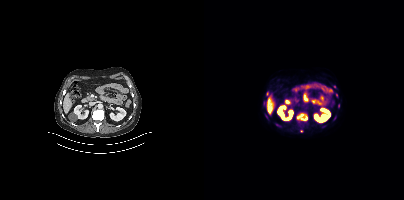
Coordinates are pixels of the whole 404×200 image, on the PET (right) panel. PSMA-avid tumor lesion bounding boxes (partial; 2 more foci not listed):
| # | x0 | y0 | x1 | y1 |
|---|---|---|---|---|
| 1 | 297 | 114 | 307 | 120 |
Small PSMA-avid foci (2 to 4 PET voxels across) near (center x, center y): (267, 93); (334, 86).
Left: CT. Right: PSMA PET, same axial level, 18F-PSMA tracer. Acquired on Siemens Biograph mCT Flow 20. Slice position z = -1218 mm.